modality: PSMA PET/CT | tracer: [68Ga]Ga-PSMA-11 | view: axial | PET matrix: 256×256
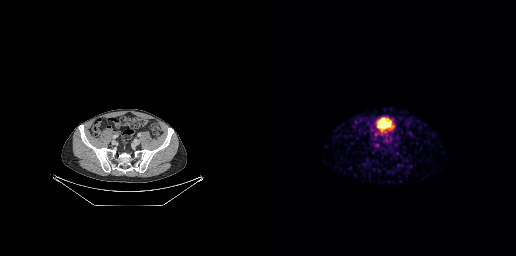
Negative for PSMA-avid disease on this slice.